Technique: Two-panel axial: CT | PSMA PET, 68Ga-PSMA tracer. slice position z = -910 mm.
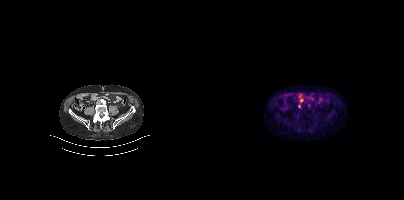
Findings: Coordinates are pixels of the whole 404×200 image, on the PET (right) panel. (showing 1 of 3 foci) Small PSMA-avid focus (2 to 4 PET voxels across) near (center x, center y): (301, 100).